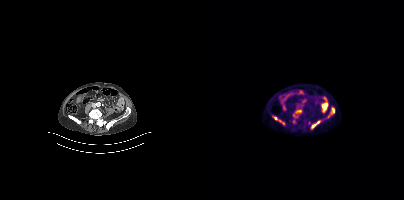
{"image_size":[404,200],"boxes_on":"pet_panel","coord_format":"x0,y0,x1,y1","lesion_bboxes":[[293,110,301,117]],"small_foci_centers":[[274,117]],"modality":"PSMA PET/CT","view":"axial","tracer":"18F"}